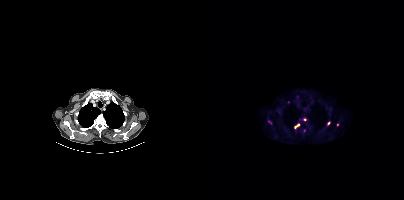
{"modality":"PSMA PET/CT","view":"axial","tracer":"18F-PSMA","image_size":[404,200],"boxes_on":"pet_panel","coord_format":"x0,y0,x1,y1","partial":true,"lesion_bboxes":[[294,124,299,128]],"small_foci_centers":[[305,119],[328,123],[337,124],[304,130]]}